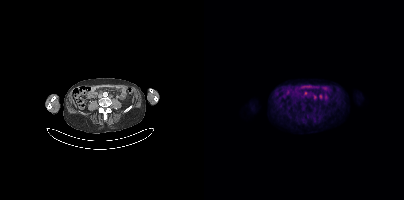
Coordinates are pixels of the whole 404×200 image, on the PET (right) panel. (showing 1 of 2 foci) Small PSMA-avid focus (2 to 4 PET voxels across) near (center x, center y): (305, 93). Two-panel axial: CT | PSMA PET, 18F-PSMA tracer. Acquired on Siemens Biograph mCT Flow 20. Slice position z = -1385 mm. PET matrix 200×200, 4.1 mm in-plane voxel size.